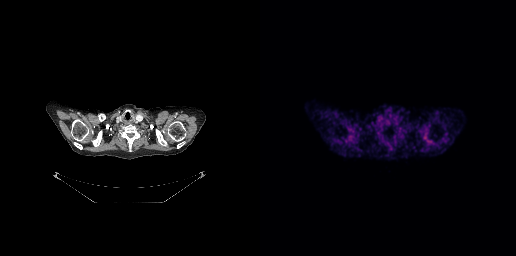
This slice has no annotated PSMA-avid lesion.